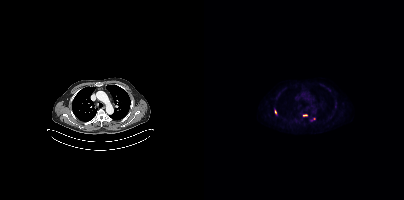
Left: CT. Right: PSMA PET, same axial level, 18F-PSMA tracer. PET matrix 200×200, 4.1 mm in-plane voxel size. Coordinates are pixels of the whole 404×200 image, on the PET (right) panel. (showing 2 of 3 foci) Small PSMA-avid foci (2 to 4 PET voxels across) near (center x, center y): (312, 119), (275, 112).